modality: PSMA PET/CT | tracer: 18F-PSMA | view: axial
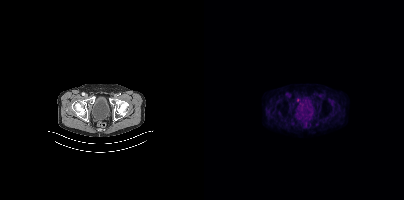
Coordinates are pixels of the whole 404×200 image, on the PET (right) panel. Small PSMA-avid focus (2 to 4 PET voxels across) near (center x, center y): (297, 99).